deidentification: head region blacked out before release | modality: PSMA PET/CT | tracer: [18F]PSMA-1007 | view: axial
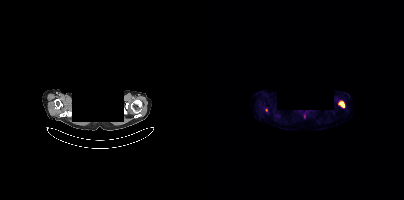
Coordinates are pixels of the whole 404×200 image, on the PET (right) panel. PSMA-avid tumor lesion bounding box (x0, y0)-(x1, y1): (338, 101)-(345, 107).